Left: CT. Right: PSMA PET, same axial level, [18F]PSMA-1007 tracer. Slice 262 of 401.
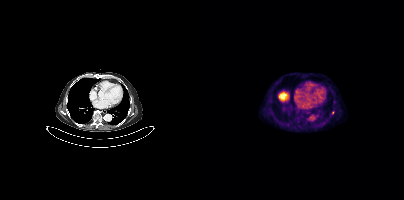
Coordinates are pixels of the whole 404×200 image, on the PET (right) panel. Small PSMA-avid focus (2 to 4 PET voxels across) near (center x, center y): (333, 112).